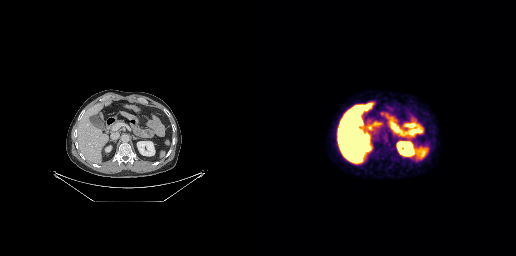
This slice has no annotated PSMA-avid lesion.